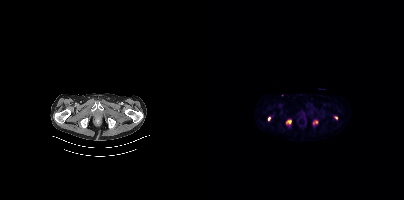
{"image_size":[404,200],"boxes_on":"pet_panel","coord_format":"x0,y0,x1,y1","lesion_bboxes":[[286,120,291,123],[313,120,317,124]],"small_foci_centers":[[269,118],[336,117]],"modality":"PSMA PET/CT","view":"axial","tracer":"18F-PSMA"}